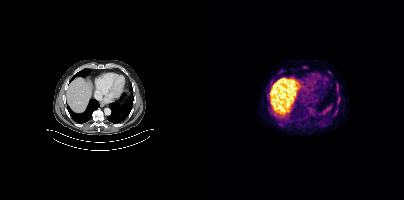
Coordinates are pixels of the whole 404×200 image, on the PET (right) panel. (showing 3 of 4 foci) PSMA-avid tumor lesion bounding box (x0,y0,x1,y1): [327,71,331,74]. Small PSMA-avid foci (2 to 4 PET voxels across) near (center x, center y): (304, 67), (339, 98).